- Two-panel axial: CT | PSMA PET, 18F-PSMA tracer
- acquired on Siemens Biograph mCT Flow 20
- slice position z = -920 mm
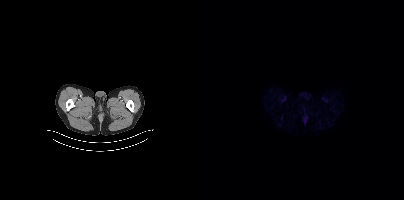
Findings: This slice has no annotated PSMA-avid lesion.